- Two-panel axial: CT | PSMA PET, [18F]PSMA-1007 tracer
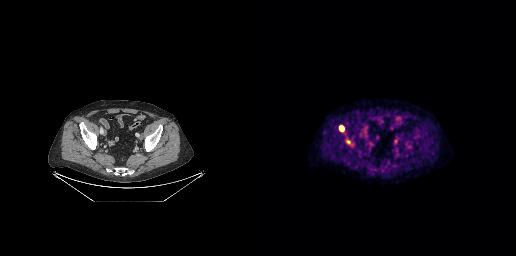
Findings: Coordinates are pixels of the whole 516×256 image, on the PET (right) panel. PSMA-avid tumor lesion bounding box (x0,y0,x1,y1): [340,126,343,130]. Small PSMA-avid focus (2 to 4 PET voxels across) near (center x, center y): (348, 141).